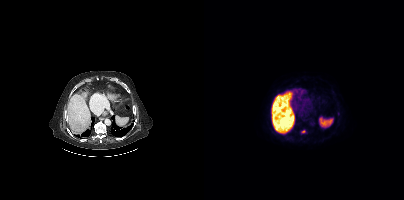
modality: PSMA PET/CT | tracer: 18F | view: axial | PET matrix: 200×200
Coordinates are pixels of the whole 404×200 image, on the PET (right) panel. Small PSMA-avid focus (2 to 4 PET voxels across) near (center x, center y): (303, 131).